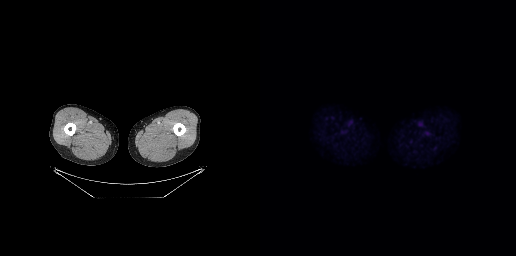
Paired axial CT (left) and PSMA PET (right), 18F-PSMA tracer. This slice has no annotated PSMA-avid lesion.